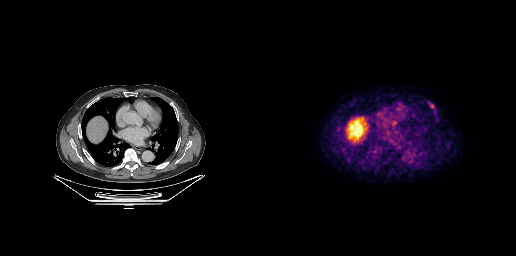
Only PSMA-avid lesion pieces thinner than 2 PET voxels on this slice (not listed).